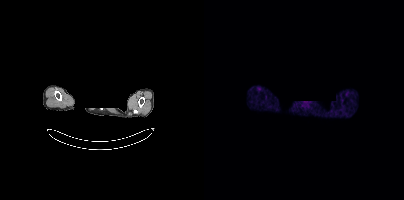
Two-panel axial: CT | PSMA PET, 68Ga tracer. Acquired on Siemens Biograph mCT Flow 20. PET matrix 200×200, 4.1 mm in-plane voxel size. The face region was removed for patient privacy by blanking a rectangle over the head. Negative for PSMA-avid disease on this slice.